Left: CT. Right: PSMA PET, same axial level, 18F tracer. Slice 228 of 403.
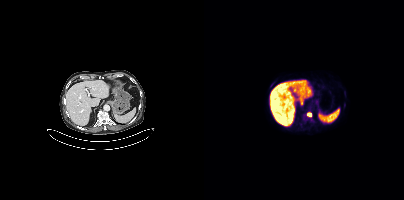
Coordinates are pixels of the whole 404×200 image, on the PET (right) panel. PSMA-avid tumor lesion bounding boxes:
| # | x0 | y0 | x1 | y1 |
|---|---|---|---|---|
| 1 | 303 | 113 | 313 | 121 |
| 2 | 270 | 83 | 272 | 87 |